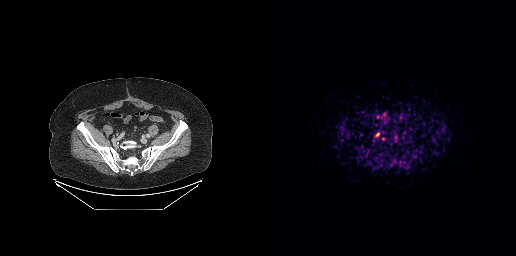
{"image_size":[516,256],"boxes_on":"pet_panel","coord_format":"x0,y0,x1,y1","psma_avid_lesions":false,"modality":"PSMA PET/CT","view":"axial","tracer":"[18F]PSMA-1007"}